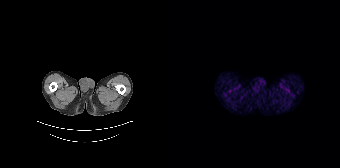
Findings: No PSMA-avid tumor lesions on this slice.
- Paired axial CT (left) and PSMA PET (right), 68Ga tracer
- acquired on Siemens Biograph 64-4R TruePoint
- slice position z = -944 mm
- PET matrix 168×168, 4.1 mm in-plane voxel size